Left: CT. Right: PSMA PET, same axial level, [18F]PSMA-1007 tracer. Acquired on Siemens Biograph mCT Flow 20. Slice 359 of 401. A rectangle over the head was blacked out to remove identifiable facial features.
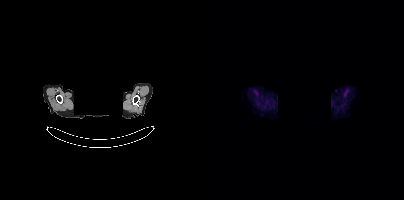
Negative for PSMA-avid disease on this slice.